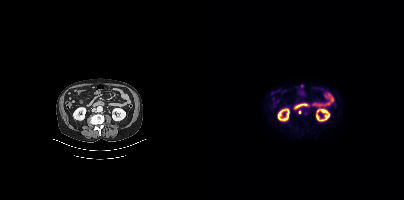
Left: CT. Right: PSMA PET, same axial level, [18F]PSMA-1007 tracer. Acquired on Siemens Biograph mCT Flow 20. Slice 161 of 383. Coordinates are pixels of the whole 404×200 image, on the PET (right) panel. PSMA-avid tumor lesion bounding box (x0, y0)-(x1, y1): (298, 109)-(301, 114).